Technique: Two-panel axial: CT | PSMA PET, [68Ga]Ga-PSMA-11 tracer. acquired on Siemens Biograph mCT Flow 20. slice position z = 859 mm.
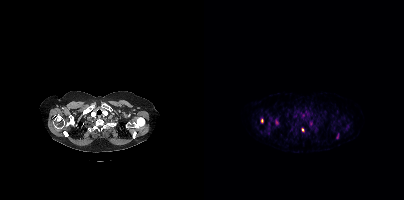
Findings: Coordinates are pixels of the whole 404×200 image, on the PET (right) panel. (showing 2 of 3 foci) PSMA-avid tumor lesion bounding box (x0,y0,x1,y1): [302,128,303,132]. Small PSMA-avid focus (2 to 4 PET voxels across) near (center x, center y): (262, 120).